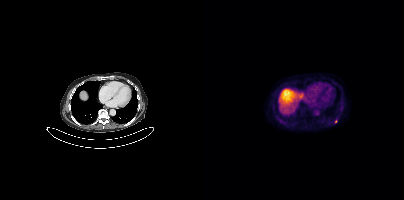
Left: CT. Right: PSMA PET, same axial level, 18F tracer. PET matrix 200×200, 4.1 mm in-plane voxel size. Coordinates are pixels of the whole 404×200 image, on the PET (right) panel. Small PSMA-avid focus (2 to 4 PET voxels across) near (center x, center y): (335, 121).